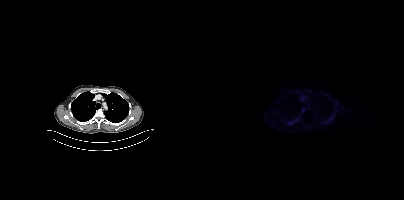
Negative for PSMA-avid disease on this slice. Left: CT. Right: PSMA PET, same axial level, [18F]PSMA-1007 tracer. PET matrix 200×200, 4.1 mm in-plane voxel size.